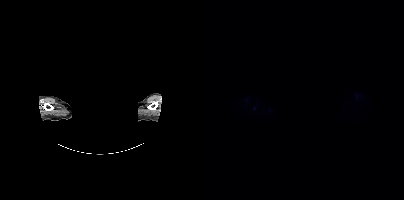
{"image_size":[404,200],"boxes_on":"pet_panel","coord_format":"x0,y0,x1,y1","lesion_bboxes":[],"small_foci_centers":[[253,107]],"modality":"PSMA PET/CT","view":"axial","tracer":"18F","redaction":"head region blanked (face removed)"}